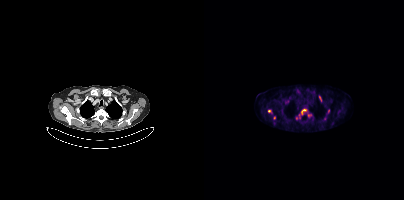
Coordinates are pixels of the whole 404×200 image, on the PET (right) panel. (showing 4 of 6 foci) PSMA-avid tumor lesion bounding box (x0, y0)-(x1, y1): (301, 109)-(306, 114). Small PSMA-avid foci (2 to 4 PET voxels across) near (center x, center y): (319, 97) | (269, 110) | (328, 110).